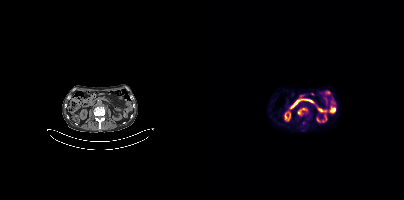
{"modality":"PSMA PET/CT","view":"axial","tracer":"[18F]PSMA-1007","image_size":[404,200],"boxes_on":"pet_panel","coord_format":"x0,y0,x1,y1","partial":true,"lesion_bboxes":[[298,108,307,114]]}